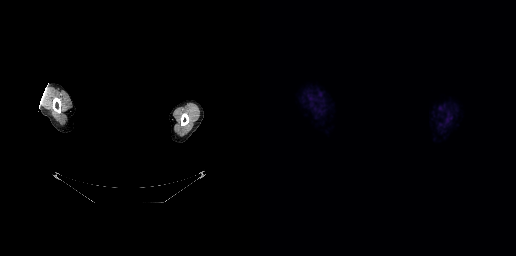
The face region was removed for patient privacy by blanking a rectangle over the head.
Negative for PSMA-avid disease on this slice.